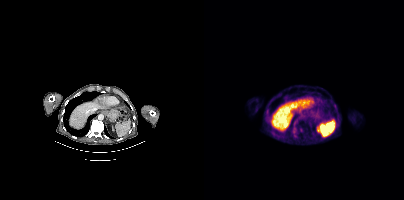
modality: PSMA PET/CT | tracer: 18F | view: axial
Coordinates are pixels of the whole 404×200 image, on the PET (right) panel. Small PSMA-avid focus (2 to 4 PET voxels across) near (center x, center y): (301, 130).